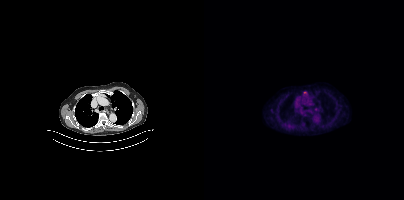
Only PSMA-avid lesion pieces thinner than 2 PET voxels on this slice (not listed).
modality: PSMA PET/CT | tracer: 18F | view: axial